- Two-panel axial: CT | PSMA PET, [18F]PSMA-1007 tracer
- slice 395 of 395
- head region blanked for anonymization (face removed)
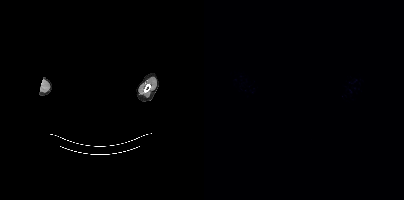
Findings: No PSMA-avid tumor lesions on this slice.